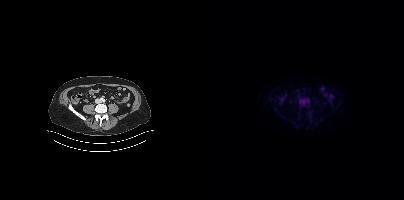
Negative for PSMA-avid disease on this slice. Paired axial CT (left) and PSMA PET (right), 18F-PSMA tracer. Acquired on Siemens Biograph mCT Flow 20. PET matrix 200×200, 4.1 mm in-plane voxel size.